Technique: Two-panel axial: CT | PSMA PET, 18F-PSMA tracer. acquired on Siemens Biograph mCT Flow 20. slice 404 of 438. PET matrix 200×200, 4.1 mm in-plane voxel size.
Note: Any black rectangle over the head is a privacy mask, not anatomy.
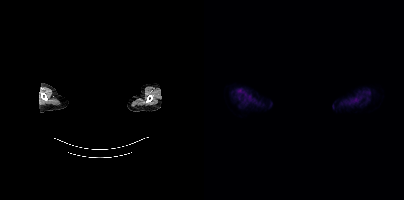
Findings: No tumor lesions annotated on this slice.